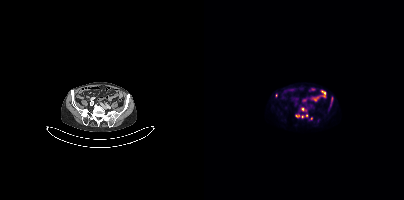
Left: CT. Right: PSMA PET, same axial level, 18F-PSMA tracer. PET matrix 200×200, 4.1 mm in-plane voxel size. Coordinates are pixels of the whole 404×200 image, on the PET (right) panel. (showing 5 of 7 foci) Small PSMA-avid foci (2 to 4 PET voxels across) near (center x, center y): (303, 109) | (276, 95) | (306, 115) | (296, 115) | (311, 118).